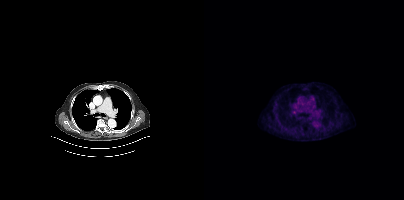
- Two-panel axial: CT | PSMA PET, 18F tracer
- acquired on Siemens Biograph mCT Flow 20
- slice 281 of 401
Findings: Coordinates are pixels of the whole 404×200 image, on the PET (right) panel. Small PSMA-avid focus (2 to 4 PET voxels across) near (center x, center y): (294, 111).